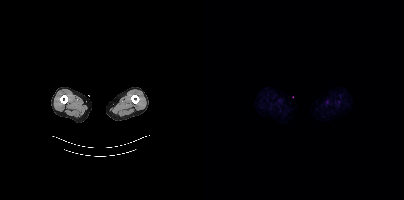
- Paired axial CT (left) and PSMA PET (right), [18F]PSMA-1007 tracer
- acquired on Siemens Biograph mCT Flow 20
- PET matrix 200×200, 4.1 mm in-plane voxel size
Findings: No tumor lesions annotated on this slice.